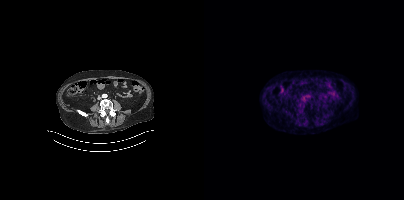
{"modality":"PSMA PET/CT","view":"axial","tracer":"18F-PSMA","image_size":[404,200],"boxes_on":"pet_panel","coord_format":"x0,y0,x1,y1","psma_avid_lesions":false}